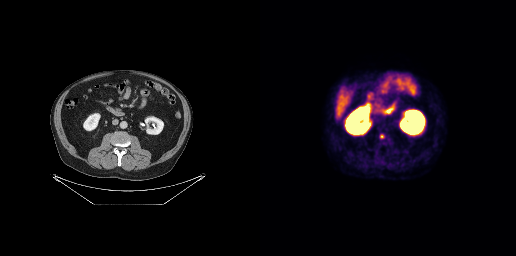
Coordinates are pixels of the whole 516×256 image, on the PET (right) panel. PSMA-avid tumor lesion bounding boxes:
| # | x0 | y0 | x1 | y1 |
|---|---|---|---|---|
| 1 | 380 | 134 | 384 | 138 |
Paired axial CT (left) and PSMA PET (right), 18F-PSMA tracer.